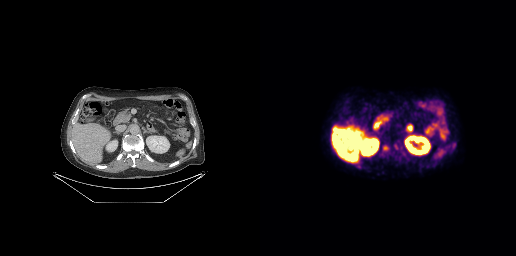
Coordinates are pixels of the whole 516×256 image, on the PET (right) panel. PSMA-avid tumor lesion bounding boxes:
| # | x0 | y0 | x1 | y1 |
|---|---|---|---|---|
| 1 | 383 | 146 | 388 | 150 |
Small PSMA-avid foci (2 to 4 PET voxels across) near (center x, center y): (396, 146); (403, 153).
Paired axial CT (left) and PSMA PET (right), [18F]PSMA-1007 tracer.